Technique: Left: CT. Right: PSMA PET, same axial level, 18F-PSMA tracer.
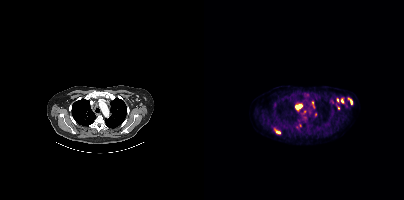
Findings: Coordinates are pixels of the whole 404×200 image, on the PET (right) panel. (showing 11 of 16 foci) PSMA-avid tumor lesion bounding boxes (x1, y1, x2, y2): x1=295 y1=104 x2=302 y2=109; x1=275 y1=129 x2=280 y2=133; x1=348 y1=98 x2=352 y2=104; x1=336 y1=104 x2=339 y2=109; x1=312 y1=102 x2=314 y2=106. Small PSMA-avid foci (2 to 4 PET voxels across) near (center x, center y): (306, 94); (304, 111); (342, 101); (300, 125); (296, 126); (337, 99).